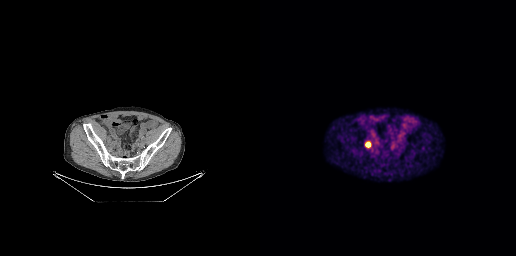
Coordinates are pixels of the whole 516×256 image, on the PET (right) panel. Small PSMA-avid focus (2 to 4 PET voxels across) near (center x, center y): (367, 144). Two-panel axial: CT | PSMA PET, 68Ga tracer.